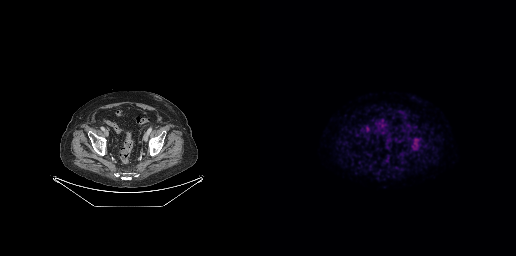
modality: PSMA PET/CT | tracer: 18F-PSMA | view: axial | PET matrix: 256×256
No tumor lesions annotated on this slice.